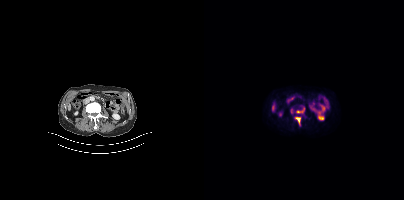
Coordinates are pixels of the whole 404×200 image, on the PET (right) panel. PSMA-avid tumor lesion bounding boxes (x1, y1, x2, y2): x1=295 y1=117 x2=300 y2=126 / x1=296 y1=107 x2=304 y2=113. Small PSMA-avid focus (2 to 4 PET voxels across) near (center x, center y): (291, 110).